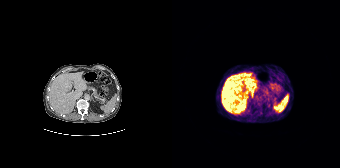
Negative for PSMA-avid disease on this slice.